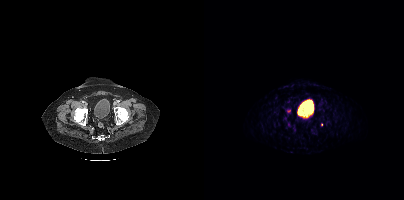
Coordinates are pixels of the whole 404×200 image, on the PET (right) panel. Small PSMA-avid focus (2 to 4 PET voxels across) near (center x, center y): (322, 123).